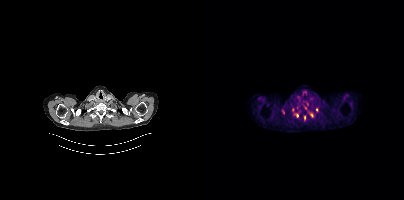
Left: CT. Right: PSMA PET, same axial level, [18F]PSMA-1007 tracer. Coordinates are pixels of the whole 404×200 image, on the PET (right) panel. (showing 4 of 5 foci) Small PSMA-avid foci (2 to 4 PET voxels across) near (center x, center y): (297, 115) | (304, 117) | (311, 115) | (316, 109).